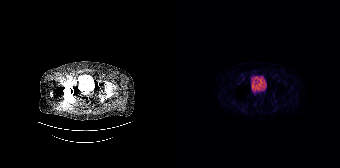
Technique: Left: CT. Right: PSMA PET, same axial level, 18F-PSMA tracer. acquired on Siemens Biograph 64-4R TruePoint. slice position z = -1236 mm. PET matrix 168×168, 4.1 mm in-plane voxel size.
Findings: This slice has no annotated PSMA-avid lesion.